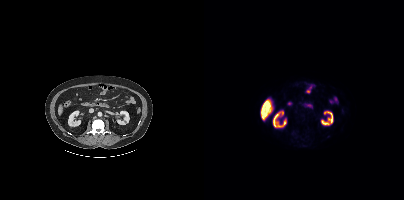
Left: CT. Right: PSMA PET, same axial level, [18F]PSMA-1007 tracer. This slice has no annotated PSMA-avid lesion.